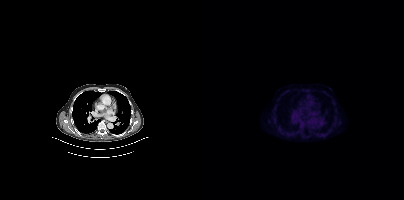
Left: CT. Right: PSMA PET, same axial level, [18F]PSMA-1007 tracer. PET matrix 200×200, 4.1 mm in-plane voxel size. This slice has no annotated PSMA-avid lesion.